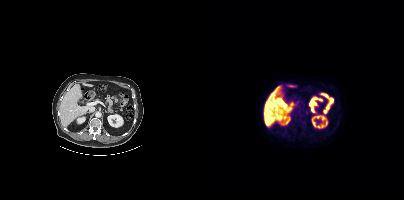
{"modality":"PSMA PET/CT","view":"axial","tracer":"18F-PSMA","image_size":[404,200],"boxes_on":"pet_panel","coord_format":"x0,y0,x1,y1","psma_avid_lesions":false}